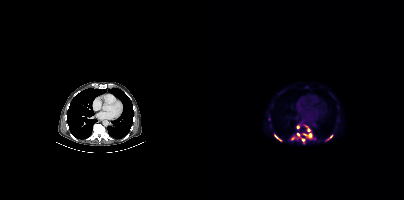
Coordinates are pixels of the whole 404×200 image, on the PET (right) panel. (showing 10 of 13 foci) PSMA-avid tumor lesion bounding boxes (x0, y0)-(x1, y1): (306, 134)-(311, 137) | (326, 135)-(332, 140) | (274, 135)-(281, 140). Small PSMA-avid foci (2 to 4 PET voxels across) near (center x, center y): (298, 134) | (293, 137) | (298, 126) | (303, 140) | (308, 130) | (306, 126) | (314, 138).